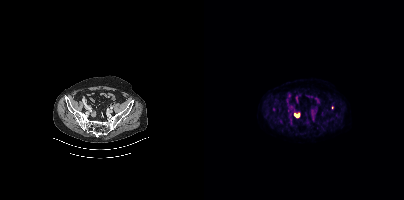
{"modality":"PSMA PET/CT","view":"axial","tracer":"18F-PSMA","image_size":[404,200],"boxes_on":"pet_panel","coord_format":"x0,y0,x1,y1","lesion_bboxes":[[294,114,298,117]],"small_foci_centers":[[332,107]]}